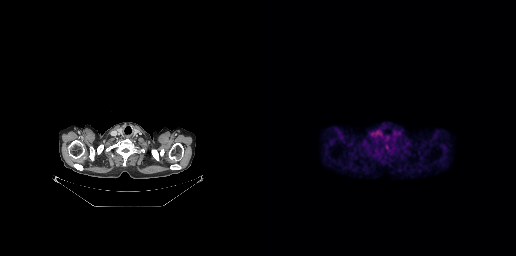
- Paired axial CT (left) and PSMA PET (right), 18F-PSMA tracer
- acquired on GE Discovery 690
- slice position z = -152 mm
- PET matrix 256×256, 2.7 mm in-plane voxel size
Findings: Negative for PSMA-avid disease on this slice.